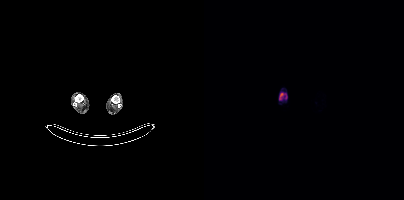
Paired axial CT (left) and PSMA PET (right), 18F tracer. Acquired on Siemens Biograph mCT Flow 20. Coordinates are pixels of the whole 404×200 image, on the PET (right) panel. PSMA-avid tumor lesion bounding box (x0,y0,x1,y1): [279,93,286,99].